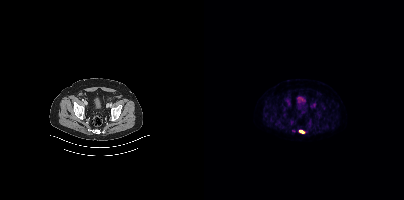
modality: PSMA PET/CT | tracer: 18F-PSMA | view: axial
Coordinates are pixels of the whole 404×200 image, on the PET (right) panel. PSMA-avid tumor lesion bounding box (x1, y1, x2, y2): x1=299 y1=130 x2=304 y2=133.